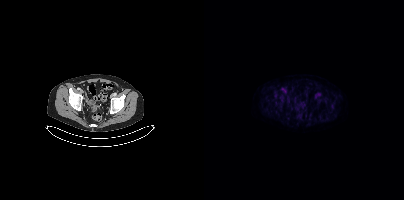
{"modality":"PSMA PET/CT","view":"axial","tracer":"18F","image_size":[404,200],"boxes_on":"pet_panel","coord_format":"x0,y0,x1,y1","psma_avid_lesions":false}